Left: CT. Right: PSMA PET, same axial level, 18F-PSMA tracer. Slice position z = -374 mm. PET matrix 200×200, 4.1 mm in-plane voxel size.
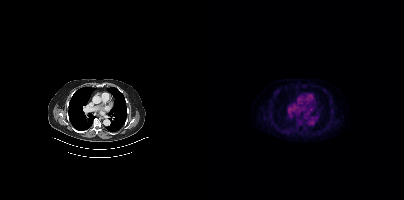
Negative for PSMA-avid disease on this slice.